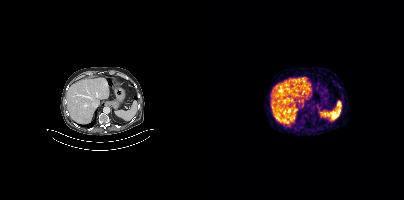
Negative for PSMA-avid disease on this slice. Two-panel axial: CT | PSMA PET, [68Ga]Ga-PSMA-11 tracer. Slice position z = -1217 mm.